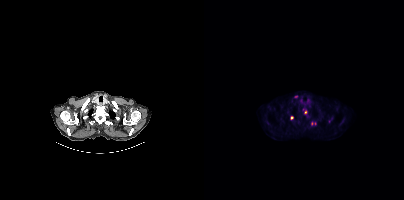
Paired axial CT (left) and PSMA PET (right), 18F tracer. PET matrix 200×200, 4.1 mm in-plane voxel size.
Coordinates are pixels of the whole 404×200 image, on the PET (right) panel. PSMA-avid tumor lesion bounding boxes:
| # | x0 | y0 | x1 | y1 |
|---|---|---|---|---|
| 1 | 303 | 108 | 306 | 113 |
Small PSMA-avid foci (2 to 4 PET voxels across) near (center x, center y): (311, 123); (291, 117).